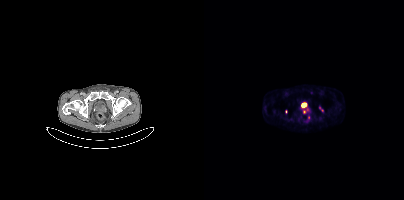
Coordinates are pixels of the whole 404×200 image, on the PET (right) panel. PSMA-avid tumor lesion bounding box (x0,y0,x1,y1): [303,108,310,113]. Small PSMA-avid foci (2 to 4 PET voxels across) near (center x, center y): (320, 108) (308, 117) (286, 111).
modality: PSMA PET/CT | tracer: 68Ga-PSMA | view: axial